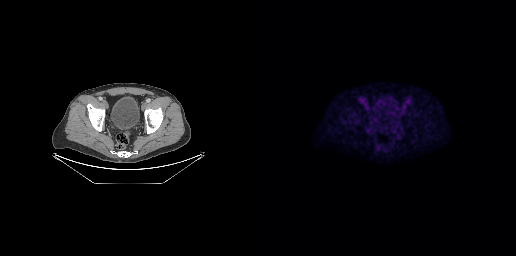
{"modality":"PSMA PET/CT","view":"axial","tracer":"18F-PSMA","image_size":[516,256],"boxes_on":"pet_panel","coord_format":"x0,y0,x1,y1","psma_avid_lesions":false}